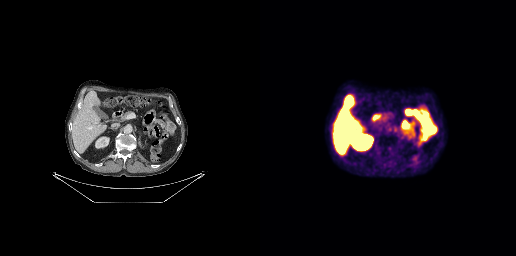
Negative for PSMA-avid disease on this slice.